Technique: Left: CT. Right: PSMA PET, same axial level, 18F-PSMA tracer. slice position z = -1166 mm. PET matrix 200×200, 4.1 mm in-plane voxel size.
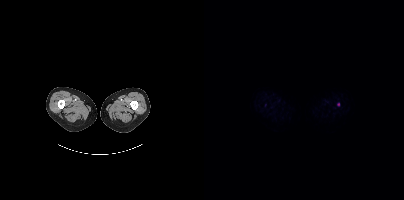
Findings: Coordinates are pixels of the whole 404×200 image, on the PET (right) panel. Small PSMA-avid focus (2 to 4 PET voxels across) near (center x, center y): (338, 104).